Technique: Two-panel axial: CT | PSMA PET, [18F]PSMA-1007 tracer. slice position z = -1756 mm.
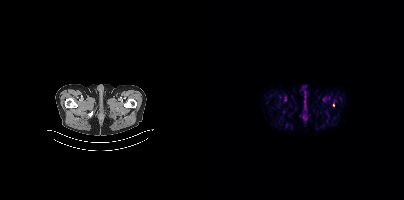
Findings: Coordinates are pixels of the whole 404×200 image, on the PET (right) panel. Small PSMA-avid focus (2 to 4 PET voxels across) near (center x, center y): (333, 105).